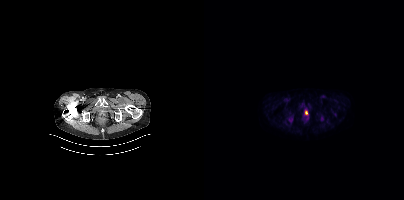
Coordinates are pixels of the whole 404×200 image, on the PET (right) panel. Small PSMA-avid focus (2 to 4 PET voxels across) near (center x, center y): (306, 112).
modality: PSMA PET/CT | tracer: 18F | view: axial | PET matrix: 200×200